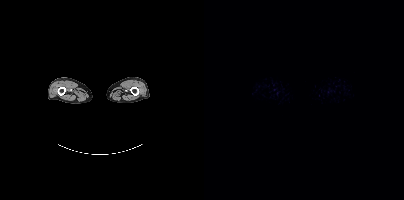
{"modality":"PSMA PET/CT","view":"axial","tracer":"18F","image_size":[404,200],"boxes_on":"pet_panel","coord_format":"x0,y0,x1,y1","psma_avid_lesions":false}